Two-panel axial: CT | PSMA PET, 18F-PSMA tracer. Acquired on GE Discovery 690. Slice 120 of 263. PET matrix 256×256, 2.7 mm in-plane voxel size.
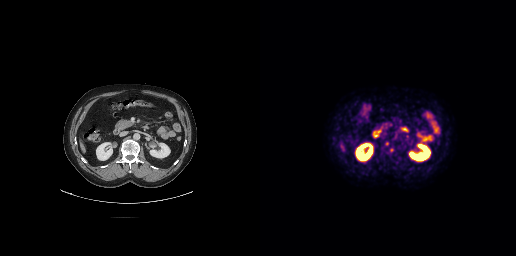
Coordinates are pixels of the whole 516×256 image, on the PET (right) panel. Small PSMA-avid foci (2 to 4 PET voxels across) near (center x, center y): (386, 143) | (391, 149).